Technique: Left: CT. Right: PSMA PET, same axial level, 68Ga-PSMA tracer. acquired on Siemens Biograph 64-4R TruePoint. slice position z = -1398 mm.
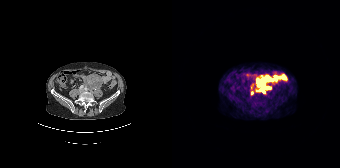
Findings: Coordinates are pixels of the whole 340×168 image, on the PET (right) panel. PSMA-avid tumor lesion bounding box (x0,y0,x1,y1): [256,75,273,93]. Small PSMA-avid focus (2 to 4 PET voxels across) near (center x, center y): (251, 93).